modality: PSMA PET/CT | tracer: 18F-PSMA | view: axial | PET matrix: 200×200
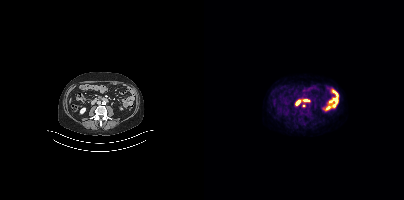
Coordinates are pixels of the whole 404×200 image, on the PET (right) panel. Small PSMA-avid focus (2 to 4 PET voxels across) near (center x, center y): (304, 105).